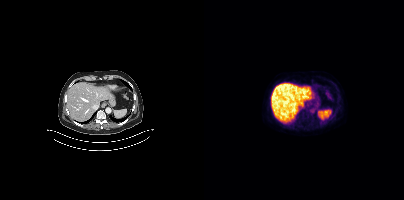
{"image_size":[404,200],"boxes_on":"pet_panel","coord_format":"x0,y0,x1,y1","psma_avid_lesions":false,"modality":"PSMA PET/CT","view":"axial","tracer":"[18F]PSMA-1007"}